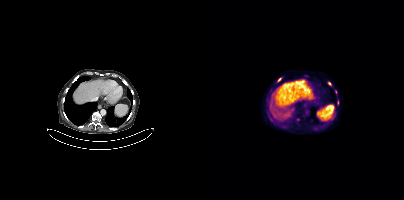
Findings: Coordinates are pixels of the whole 404×200 image, on the PET (right) panel. (showing 6 of 8 foci) PSMA-avid tumor lesion bounding boxes (x0,y0,x1,y1): [277,78,281,81], [332,104,334,108], [337,100,338,104]. Small PSMA-avid foci (2 to 4 PET voxels across) near (center x, center y): (329, 83), (272, 120), (305, 75).
Technique: Two-panel axial: CT | PSMA PET, [18F]PSMA-1007 tracer. acquired on Siemens Biograph mCT Flow 20.